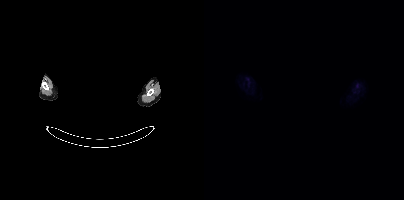
{"image_size":[404,200],"boxes_on":"pet_panel","coord_format":"x0,y0,x1,y1","psma_avid_lesions":false,"modality":"PSMA PET/CT","view":"axial","tracer":"18F","de-identification":"head region blanked (face removed)"}